Two-panel axial: CT | PSMA PET, 68Ga-PSMA tracer. Slice position z = -1113 mm. PET matrix 200×200, 4.1 mm in-plane voxel size.
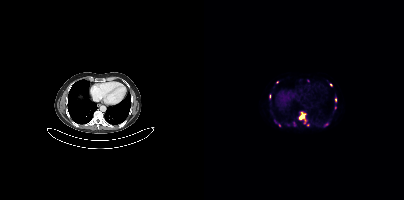
Coordinates are pixels of the whole 404×200 image, on the PET (right) panel. PSMA-avid tumor lesion bounding boxes (partial; 2 more foci not listed):
| # | x0 | y0 | x1 | y1 |
|---|---|---|---|---|
| 1 | 299 | 113 | 306 | 123 |
| 2 | 293 | 122 | 295 | 126 |
Small PSMA-avid foci (2 to 4 PET voxels across) near (center x, center y): (335, 100); (279, 125); (330, 84); (335, 107); (307, 124); (326, 124).